Technique: Paired axial CT (left) and PSMA PET (right), 18F tracer. acquired on Siemens Biograph mCT Flow 20. PET matrix 200×200, 4.1 mm in-plane voxel size.
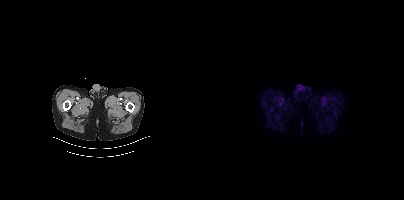
Findings: This slice has no annotated PSMA-avid lesion.